Technique: Left: CT. Right: PSMA PET, same axial level, 18F tracer. PET matrix 200×200, 4.1 mm in-plane voxel size.
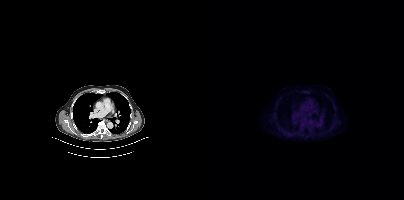
Findings: No tumor lesions annotated on this slice.